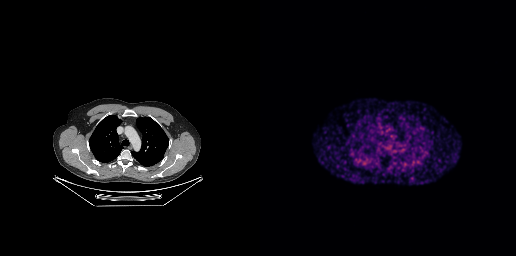
No tumor lesions annotated on this slice. Left: CT. Right: PSMA PET, same axial level, 68Ga tracer.